Paired axial CT (left) and PSMA PET (right), 18F-PSMA tracer. Slice 278 of 454. PET matrix 200×200, 4.1 mm in-plane voxel size.
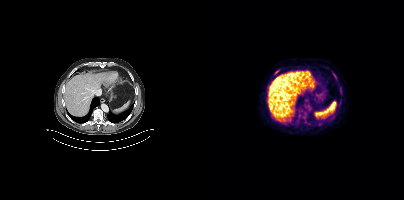
Coordinates are pixels of the whole 404×200 image, on the PET (right) panel. PSMA-avid tumor lesion bounding box (x1, y1, x2, y2): x1=332 y1=72 x2=336 y2=78. Small PSMA-avid focus (2 to 4 PET voxels across) near (center x, center y): (276, 72).